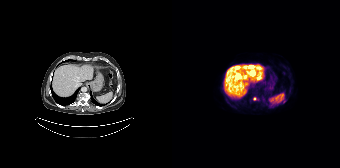
{"modality":"PSMA PET/CT","view":"axial","tracer":"18F","image_size":[340,168],"boxes_on":"pet_panel","coord_format":"x0,y0,x1,y1","lesion_bboxes":[[249,70,255,75],[236,74,239,78],[252,96,256,99],[248,65,252,67]],"small_foci_centers":[[236,67],[258,77],[245,67],[283,102]]}